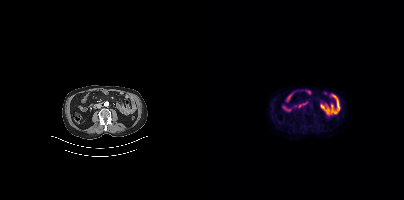
{"image_size":[404,200],"boxes_on":"pet_panel","coord_format":"x0,y0,x1,y1","psma_avid_lesions":false,"modality":"PSMA PET/CT","view":"axial","tracer":"[18F]PSMA-1007"}